Paired axial CT (left) and PSMA PET (right), [18F]PSMA-1007 tracer. Slice position z = -1009 mm.
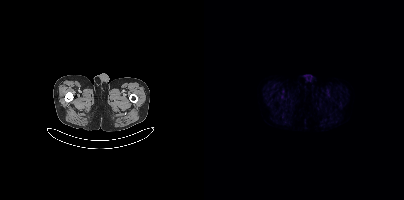
No tumor lesions annotated on this slice.